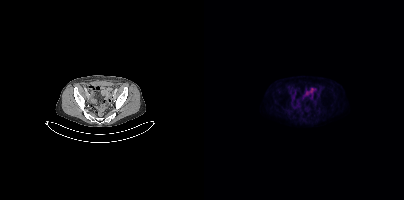
modality: PSMA PET/CT | tracer: 18F-PSMA | view: axial | PET matrix: 200×200
This slice has no annotated PSMA-avid lesion.